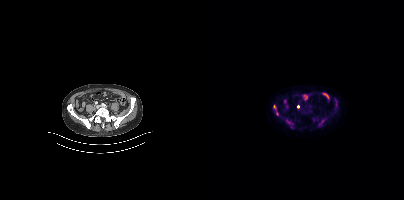
{"modality":"PSMA PET/CT","view":"axial","tracer":"18F-PSMA","image_size":[404,200],"boxes_on":"pet_panel","coord_format":"x0,y0,x1,y1","partial":true,"lesion_bboxes":[[319,118,326,125],[286,121,291,125],[273,105,276,109]],"small_foci_centers":[[276,113]]}